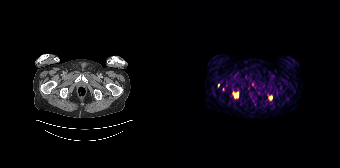
{"modality":"PSMA PET/CT","view":"axial","tracer":"[68Ga]Ga-PSMA-11","image_size":[340,168],"boxes_on":"pet_panel","coord_format":"x0,y0,x1,y1","lesion_bboxes":[[233,92,238,97]],"small_foci_centers":[[270,97],[223,89],[218,85]]}